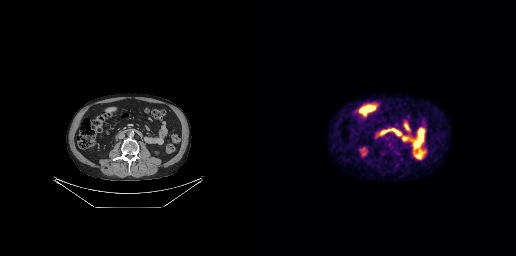
{"modality":"PSMA PET/CT","view":"axial","tracer":"18F-PSMA","image_size":[516,256],"boxes_on":"pet_panel","coord_format":"x0,y0,x1,y1","psma_avid_lesions":false}